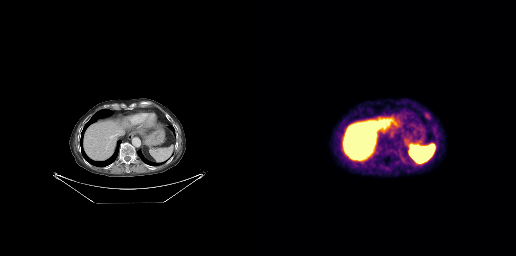
Technique: Two-panel axial: CT | PSMA PET, 18F-PSMA tracer. acquired on GE Discovery 690.
Findings: Coordinates are pixels of the whole 516×256 image, on the PET (right) panel. PSMA-avid tumor lesion bounding box (x0,y0,x1,y1): [425,114,429,118].